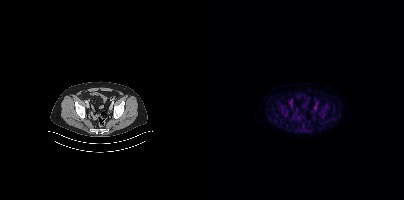
No PSMA-avid tumor lesions on this slice.
modality: PSMA PET/CT | tracer: 18F | view: axial | PET matrix: 200×200